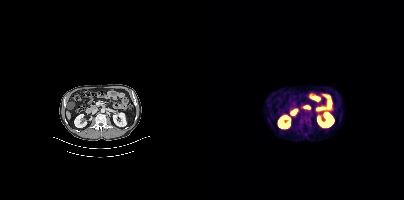
Technique: Paired axial CT (left) and PSMA PET (right), 18F tracer. acquired on Siemens Biograph mCT Flow 20. PET matrix 200×200, 4.1 mm in-plane voxel size.
Findings: Coordinates are pixels of the whole 404×200 image, on the PET (right) panel. PSMA-avid tumor lesion bounding box (x0, y0)-(x1, y1): (299, 115)-(311, 127).